modality: PSMA PET/CT | tracer: [68Ga]Ga-PSMA-11 | view: axial | PET matrix: 256×256
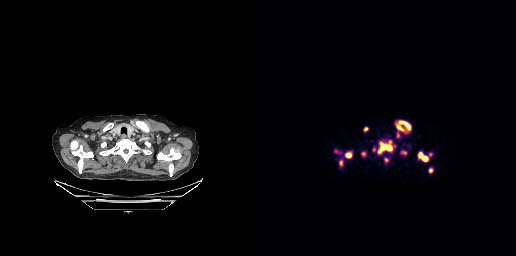
Coordinates are pixels of the whole 516×256 image, on the PET (right) panel. PSMA-avid tumor lesion bounding boxes (x0, y0)-(x1, y1): (396, 120)-(411, 132); (379, 146)-(392, 152); (419, 153)-(427, 160); (361, 152)-(366, 156); (364, 127)-(368, 131); (346, 153)-(350, 157); (402, 152)-(406, 153). Small PSMA-avid foci (2 to 4 PET voxels across) near (center x, center y): (430, 170); (386, 159); (398, 135); (340, 162).